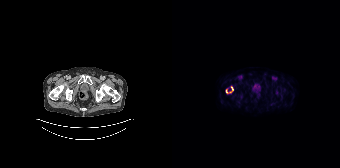
Coordinates are pixels of the whole 340×168 image, on the PET (right) panel. PSMA-avid tumor lesion bounding box (x0, y0)-(x1, y1): (226, 86)-(233, 93).
modality: PSMA PET/CT | tracer: [18F]PSMA-1007 | view: axial